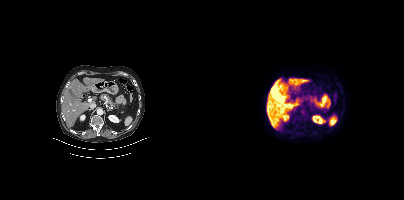
Two-panel axial: CT | PSMA PET, 18F-PSMA tracer. PET matrix 200×200, 4.1 mm in-plane voxel size. Negative for PSMA-avid disease on this slice.